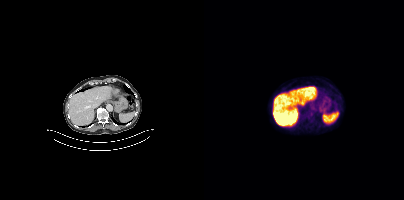
{"modality":"PSMA PET/CT","view":"axial","tracer":"18F-PSMA","image_size":[404,200],"boxes_on":"pet_panel","coord_format":"x0,y0,x1,y1","psma_avid_lesions":false}